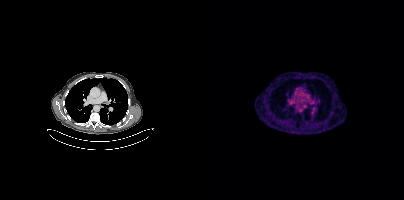
Technique: Paired axial CT (left) and PSMA PET (right), 68Ga-PSMA tracer. acquired on Siemens Biograph mCT Flow 20. PET matrix 200×200, 4.1 mm in-plane voxel size.
Findings: This slice has no annotated PSMA-avid lesion.